modality: PSMA PET/CT | tracer: [18F]PSMA-1007 | view: axial | PET matrix: 200×200
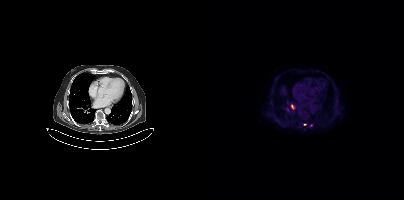
Coordinates are pixels of the whole 404×200 image, on the PET (right) panel. (showing 1 of 2 foci) Small PSMA-avid focus (2 to 4 PET voxels across) near (center x, center y): (311, 125).